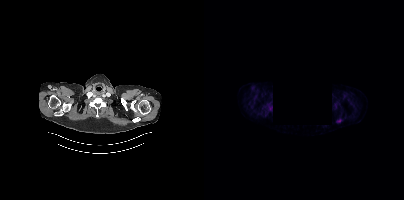
{"modality":"PSMA PET/CT","view":"axial","tracer":"18F-PSMA","image_size":[404,200],"boxes_on":"pet_panel","coord_format":"x0,y0,x1,y1","lesion_bboxes":[[336,118,342,122]],"small_foci_centers":[[271,108]],"de-identification":"region redacted"}